Left: CT. Right: PSMA PET, same axial level, [18F]PSMA-1007 tracer. PET matrix 200×200, 4.1 mm in-plane voxel size.
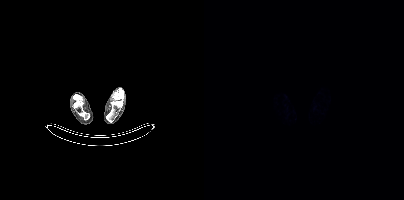
This slice has no annotated PSMA-avid lesion.